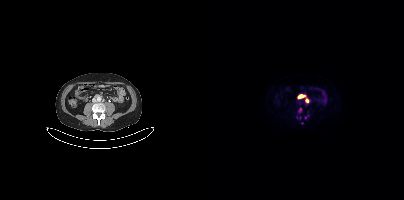
modality: PSMA PET/CT | tracer: 68Ga-PSMA | view: axial
Coordinates are pixels of the whole 404×200 image, on the PET (right) panel. (showing 5 of 7 foci) PSMA-avid tumor lesion bounding boxes (x1, y1, x2, y2): x1=298 y1=95 x2=306 y2=98 | x1=296 y1=116 x2=301 y2=119. Small PSMA-avid foci (2 to 4 PET voxels across) near (center x, center y): (306, 101) | (299, 109) | (305, 117).